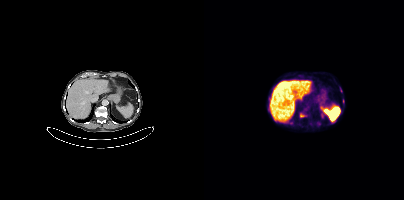
Coordinates are pixels of the whole 404×200 image, on the PET (right) panel. PSMA-avid tumor lesion bounding box (x1, y1, x2, y2): x1=300 y1=113 x2=304 y2=117.
modality: PSMA PET/CT | tracer: [18F]PSMA-1007 | view: axial | PET matrix: 200×200